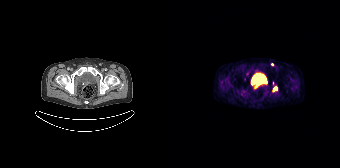
{"modality":"PSMA PET/CT","view":"axial","tracer":"[68Ga]Ga-PSMA-11","image_size":[340,168],"boxes_on":"pet_panel","coord_format":"x0,y0,x1,y1","partial":true,"lesion_bboxes":[[273,87,277,90]],"small_foci_centers":[[272,64]]}